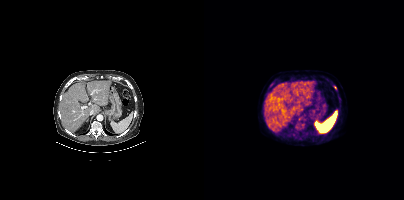
Coordinates are pixels of the whole 404×200 image, on the PET (right) panel. Small PSMA-avid foci (2 to 4 PET voxels across) near (center x, center y): (299, 118); (272, 84); (335, 87); (302, 124); (293, 134). Left: CT. Right: PSMA PET, same axial level, 18F-PSMA tracer. Acquired on Siemens Biograph mCT Flow 20.